Left: CT. Right: PSMA PET, same axial level, [68Ga]Ga-PSMA-11 tracer.
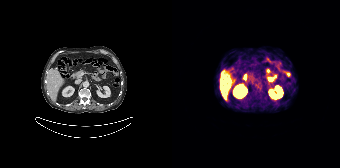
Coordinates are pixels of the whole 340×168 image, on the PET (right) panel. PSMA-avid tumor lesion bounding box (x0, y0)-(x1, y1): (220, 86)-(223, 90). Small PSMA-avid focus (2 to 4 PET voxels across) near (center x, center y): (228, 82).